modality: PSMA PET/CT | tracer: 18F | view: axial | PET matrix: 200×200
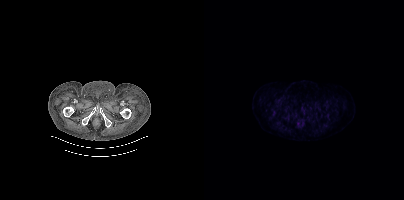
Negative for PSMA-avid disease on this slice.